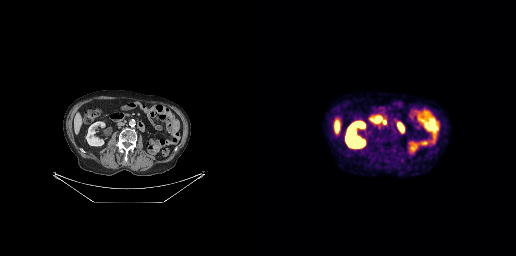
Coordinates are pixels of the whole 516×256 image, on the PET (right) panel. PSMA-avid tumor lesion bounding box (x0,y0,x1,y1): [382,120,386,124].